Two-panel axial: CT | PSMA PET, [18F]PSMA-1007 tracer. Slice position z = -242 mm.
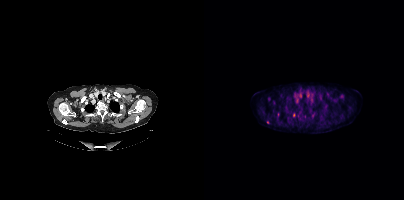
Coordinates are pixels of the whole 404×200 image, on the PET (right) panel. (showing 1 of 2 foci) Small PSMA-avid focus (2 to 4 PET voxels across) near (center x, center y): (293, 114).